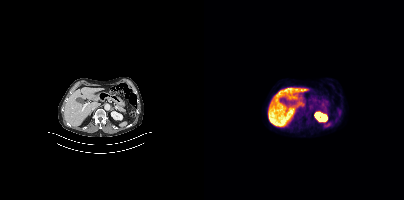
{"modality":"PSMA PET/CT","view":"axial","tracer":"18F-PSMA","image_size":[404,200],"boxes_on":"pet_panel","coord_format":"x0,y0,x1,y1","psma_avid_lesions":false}